Technique: Left: CT. Right: PSMA PET, same axial level, 18F-PSMA tracer. slice 76 of 401.
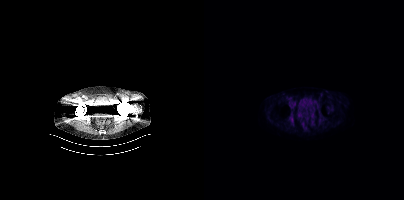
Findings: This slice has no annotated PSMA-avid lesion.